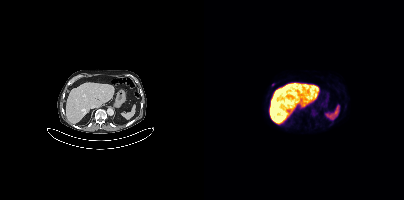
Technique: Left: CT. Right: PSMA PET, same axial level, 18F tracer. acquired on Siemens Biograph mCT Flow 20.
Findings: Coordinates are pixels of the whole 404×200 image, on the PET (right) panel. Small PSMA-avid focus (2 to 4 PET voxels across) near (center x, center y): (272, 84).